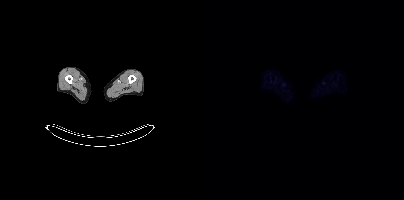
No PSMA-avid tumor lesions on this slice. Left: CT. Right: PSMA PET, same axial level, 18F-PSMA tracer. PET matrix 200×200, 4.1 mm in-plane voxel size.